Two-panel axial: CT | PSMA PET, 18F-PSMA tracer. Slice 256 of 263. PET matrix 256×256, 2.7 mm in-plane voxel size. A rectangular block over the head has been blanked out for de-identification.
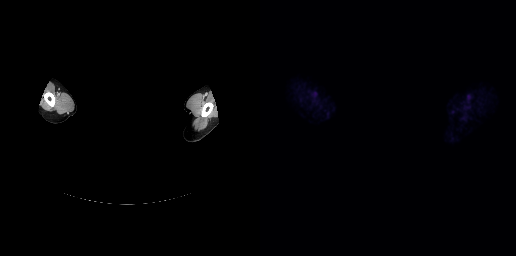
This slice has no annotated PSMA-avid lesion.